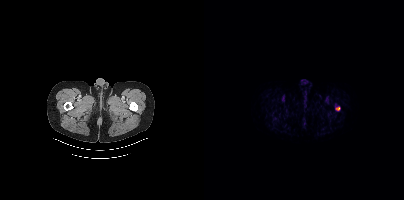
Coordinates are pixels of the whole 404×200 image, on the PET (right) panel. PSMA-avid tumor lesion bounding box (x0, y0)-(x1, y1): (335, 106)-(340, 110).